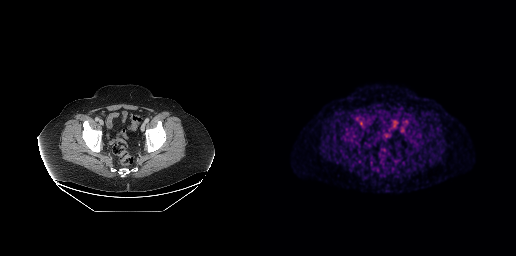
Findings: No tumor lesions annotated on this slice.
- Left: CT. Right: PSMA PET, same axial level, 18F tracer
- acquired on GE Discovery 690
- slice position z = -854 mm
- PET matrix 256×256, 2.7 mm in-plane voxel size